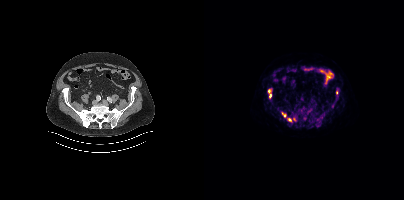
- Left: CT. Right: PSMA PET, same axial level, 18F-PSMA tracer
- slice position z = -738 mm
- PET matrix 200×200, 4.1 mm in-plane voxel size
Findings: Coordinates are pixels of the whole 404×200 image, on the PET (right) panel. PSMA-avid tumor lesion bounding boxes (x0, y0)-(x1, y1): (317, 119)-(321, 123); (287, 118)-(291, 121); (282, 112)-(285, 116). Small PSMA-avid foci (2 to 4 PET voxels across) near (center x, center y): (336, 92); (270, 96); (268, 90); (294, 119).